Left: CT. Right: PSMA PET, same axial level, 18F-PSMA tracer. Acquired on Siemens Biograph mCT Flow 20.
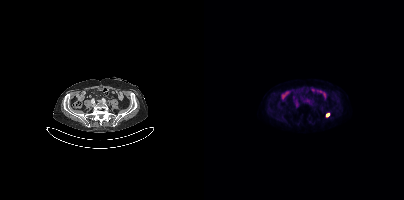
Coordinates are pixels of the whole 404×200 image, on the PET (right) panel. Small PSMA-avid focus (2 to 4 PET voxels across) near (center x, center y): (327, 114).